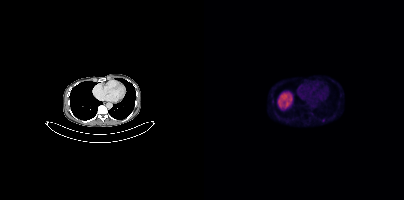
Coordinates are pixels of the whole 404×200 image, on the PET (right) panel. PSMA-avid tumor lesion bounding box (x1, y1, x2, y2): x1=321 y1=118 x2=325 y2=122.
modality: PSMA PET/CT | tracer: 18F | view: axial